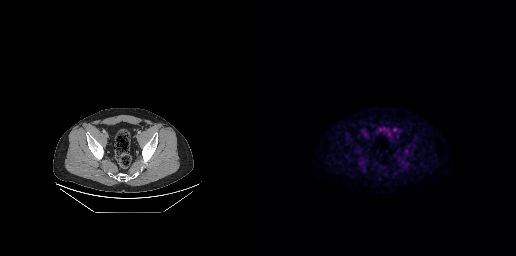
Coordinates are pixels of the whole 516×256 image, on the PET (right) panel. PSMA-avid tumor lesion bounding boxes (x1, y1, x2, y2): x1=392 y1=127 x2=398 y2=132; x1=404 y1=149 x2=408 y2=153.
modality: PSMA PET/CT | tracer: 18F | view: axial